Left: CT. Right: PSMA PET, same axial level, [18F]PSMA-1007 tracer. Acquired on Siemens Biograph mCT Flow 20. Slice 319 of 389. PET matrix 200×200, 4.1 mm in-plane voxel size.
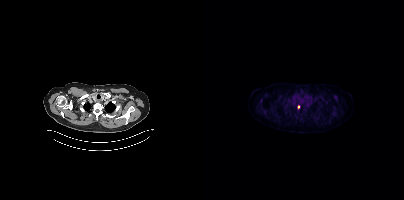
Coordinates are pixels of the whole 404×200 image, on the PET (right) panel. Small PSMA-avid focus (2 to 4 PET voxels across) near (center x, center y): (298, 106).